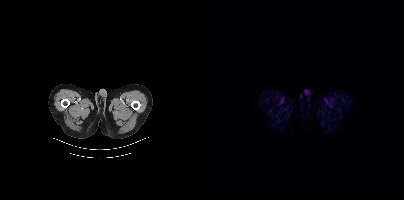
Negative for PSMA-avid disease on this slice. Paired axial CT (left) and PSMA PET (right), 18F-PSMA tracer. Acquired on Siemens Biograph mCT Flow 20.